- Left: CT. Right: PSMA PET, same axial level, [18F]PSMA-1007 tracer
- slice 217 of 389
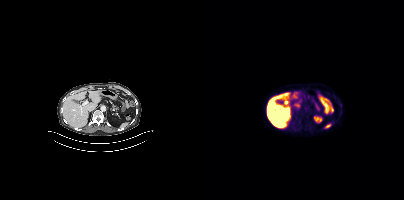
Findings: Coordinates are pixels of the whole 404×200 image, on the PET (right) panel. Small PSMA-avid focus (2 to 4 PET voxels across) near (center x, center y): (340, 105).